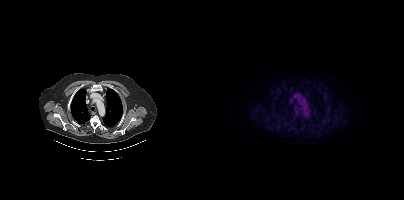
- Paired axial CT (left) and PSMA PET (right), [18F]PSMA-1007 tracer
- acquired on Siemens Biograph mCT Flow 20
- slice position z = -963 mm
Findings: This slice has no annotated PSMA-avid lesion.